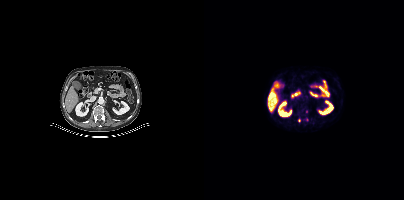
Coordinates are pixels of the whole 404×200 image, on the PET (right) panel. Small PSMA-avid foci (2 to 4 PET voxels across) near (center x, center y): (306, 111); (299, 120).